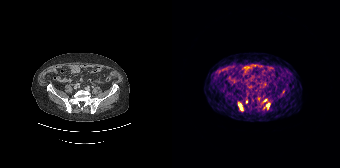
Technique: Two-panel axial: CT | PSMA PET, [68Ga]Ga-PSMA-11 tracer.
Findings: Coordinates are pixels of the whole 340×168 image, on the PET (right) panel. PSMA-avid tumor lesion bounding boxes (x1, y1, x2, y2): x1=238 y1=103 x2=242 y2=110 / x1=266 y1=103 x2=269 y2=107. Small PSMA-avid foci (2 to 4 PET voxels across) near (center x, center y): (246, 101) / (265, 99).